redaction: face masked with black rectangle | modality: PSMA PET/CT | tracer: 18F-PSMA | view: axial
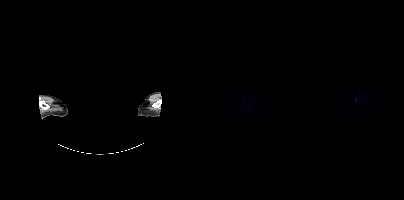
Coordinates are pixels of the whole 404×200 image, on the PET (right) panel. Small PSMA-avid focus (2 to 4 PET voxels across) near (center x, center y): (355, 99).